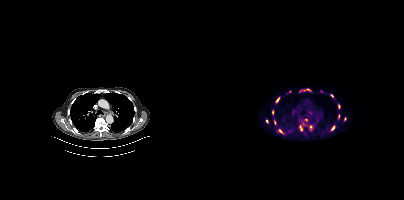
Technique: Left: CT. Right: PSMA PET, same axial level, 18F tracer. slice 350 of 466.
Findings: Coordinates are pixels of the whole 404×200 image, on the PET (right) panel. (showing 14 of 17 foci) PSMA-avid tumor lesion bounding boxes (x0,y0,x1,y1): [299,88,311,92]; [299,125,302,130]; [338,104,340,109]; [276,97,279,102]; [279,129,283,133]; [310,125,312,130]; [272,110,273,114]; [274,120,275,124]. Small PSMA-avid foci (2 to 4 PET voxels across) near (center x, center y): (331, 95); (267, 121); (333, 127); (290, 91); (306, 119); (339, 115).